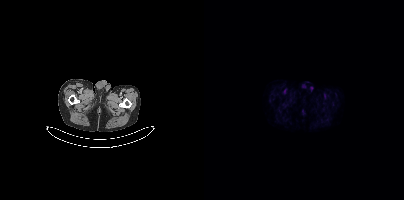
Left: CT. Right: PSMA PET, same axial level, [18F]PSMA-1007 tracer. Acquired on Siemens Biograph mCT Flow 20. Slice position z = -870 mm. PET matrix 200×200, 4.1 mm in-plane voxel size. Negative for PSMA-avid disease on this slice.